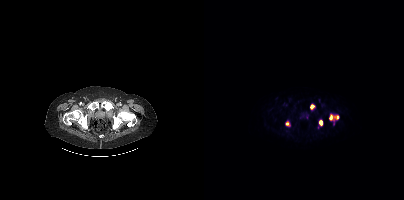
modality: PSMA PET/CT | tracer: 18F-PSMA | view: axial
Coordinates are pixels of the whole 404×200 image, on the PET (right) panel. PSMA-avid tumor lesion bounding boxes (x1, y1, x2, y2): x1=329 y1=114 x2=339 y2=120 / x1=319 y1=120 x2=322 y2=125 / x1=310 y1=105 x2=314 y2=109. Small PSMA-avid focus (2 to 4 PET voxels across) near (center x, center y): (287, 123).